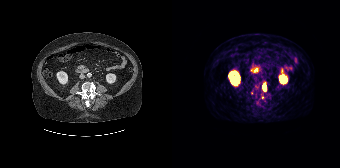
{"modality":"PSMA PET/CT","view":"axial","tracer":"[68Ga]Ga-PSMA-11","image_size":[340,168],"boxes_on":"pet_panel","coord_format":"x0,y0,x1,y1","lesion_bboxes":[[262,82,266,91]],"small_foci_centers":[[262,97]]}